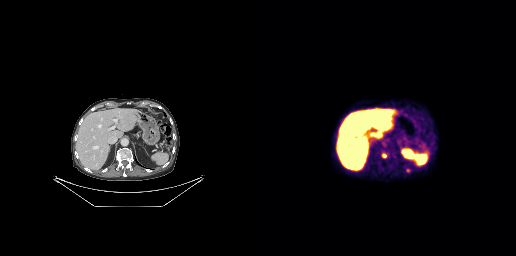
Coordinates are pixels of the whole 516×256 image, on the PET (right) panel. PSMA-avid tumor lesion bounding boxes:
| # | x0 | y0 | x1 | y1 |
|---|---|---|---|---|
| 1 | 383 | 153 | 389 | 158 |
Small PSMA-avid focus (2 to 4 PET voxels across) near (center x, center y): (408, 170).
Two-panel axial: CT | PSMA PET, 18F tracer. Slice 144 of 263.